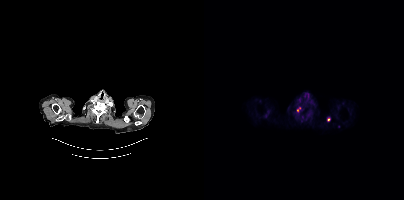
- Paired axial CT (left) and PSMA PET (right), 68Ga-PSMA tracer
- slice 348 of 409
Findings: Coordinates are pixels of the whole 404×200 image, on the PET (right) panel. (showing 2 of 3 foci) Small PSMA-avid foci (2 to 4 PET voxels across) near (center x, center y): (328, 119) (297, 110).